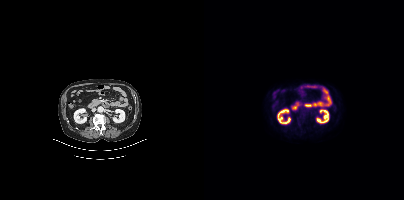
This slice has no annotated PSMA-avid lesion.
modality: PSMA PET/CT | tracer: 18F | view: axial | PET matrix: 200×200